Left: CT. Right: PSMA PET, same axial level, [68Ga]Ga-PSMA-11 tracer. Slice 20 of 263. PET matrix 256×256, 2.7 mm in-plane voxel size.
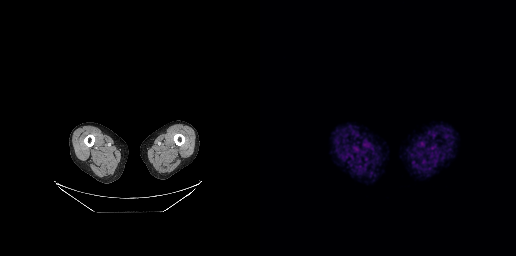
No PSMA-avid tumor lesions on this slice.